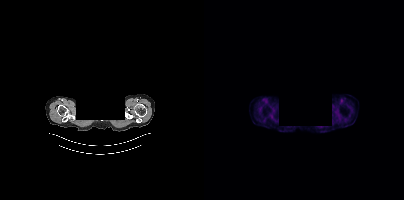
Findings: No tumor lesions annotated on this slice.
- a rectangular block over the head has been blanked out for de-identification
- Paired axial CT (left) and PSMA PET (right), [18F]PSMA-1007 tracer
- acquired on Siemens Biograph mCT Flow 20